modality: PSMA PET/CT | tracer: 18F-PSMA | view: axial | PET matrix: 200×200 | de-identification: head region blanked (face removed)
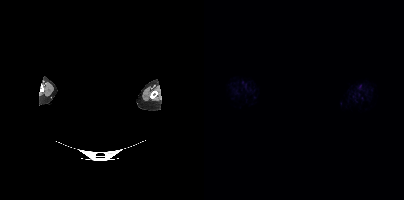
No PSMA-avid tumor lesions on this slice.